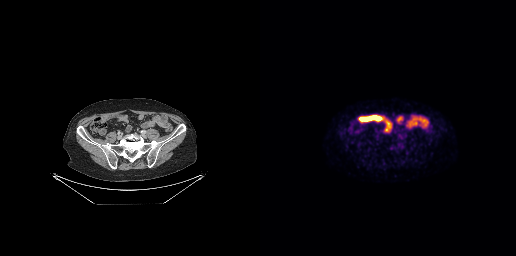
This slice has no annotated PSMA-avid lesion. Two-panel axial: CT | PSMA PET, 18F-PSMA tracer. Slice position z = -590 mm.